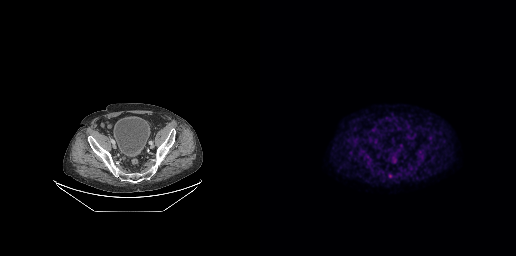
Only PSMA-avid lesion pieces thinner than 2 PET voxels on this slice (not listed). Left: CT. Right: PSMA PET, same axial level, 18F-PSMA tracer. Slice 99 of 299.